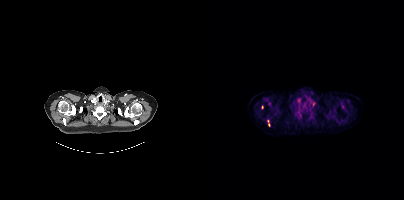
Findings: Coordinates are pixels of the whole 404×200 image, on the PET (right) panel. (showing 1 of 5 foci) Small PSMA-avid focus (2 to 4 PET voxels across) near (center x, center y): (268, 125).
Technique: Two-panel axial: CT | PSMA PET, 18F tracer. acquired on Siemens Biograph mCT Flow 20. slice position z = 156 mm. PET matrix 200×200, 4.1 mm in-plane voxel size.